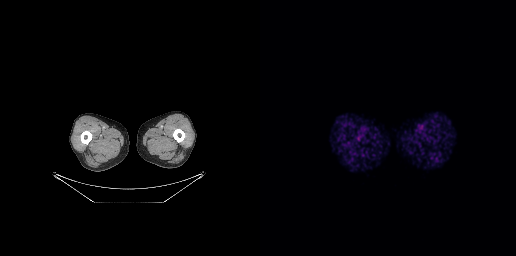
Findings: Negative for PSMA-avid disease on this slice.
- Left: CT. Right: PSMA PET, same axial level, 68Ga tracer
- acquired on GE Discovery 690
- slice position z = -1018 mm